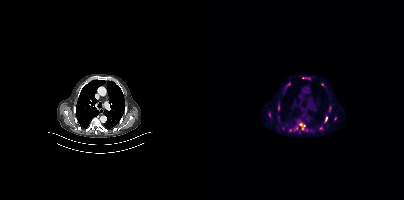
{"modality":"PSMA PET/CT","view":"axial","tracer":"18F-PSMA","image_size":[404,200],"boxes_on":"pet_panel","coord_format":"x0,y0,x1,y1","partial":true,"lesion_bboxes":[[289,119,308,133],[268,112,271,118],[285,82,290,87],[324,116,327,122],[302,77,310,79],[329,106,331,111]],"small_foci_centers":[[278,108],[321,128],[335,118]]}